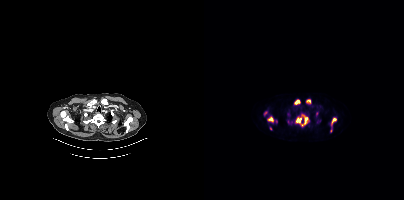
Technique: Left: CT. Right: PSMA PET, same axial level, 18F-PSMA tracer.
Findings: Coordinates are pixels of the whole 404×200 image, on the PET (right) panel. (showing 6 of 7 foci) PSMA-avid tumor lesion bounding boxes (x1, y1, x2, y2): x1=296 y1=115 x2=308 y2=126 | x1=331 y1=118 x2=336 y2=124 | x1=268 y1=117 x2=273 y2=121 | x1=295 y1=100 x2=299 y2=103. Small PSMA-avid foci (2 to 4 PET voxels across) near (center x, center y): (270, 128) | (309, 100).